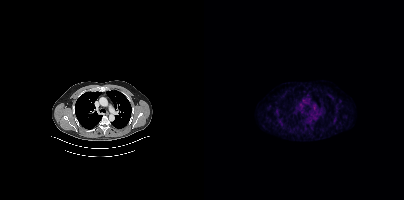
Technique: Left: CT. Right: PSMA PET, same axial level, 18F-PSMA tracer.
Findings: No PSMA-avid tumor lesions on this slice.